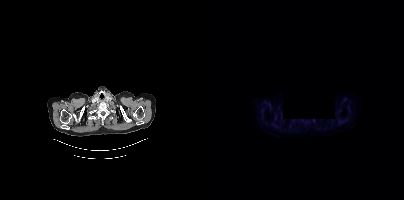
An anonymization step blacked out a rectangle in this scan.
No tumor lesions annotated on this slice.